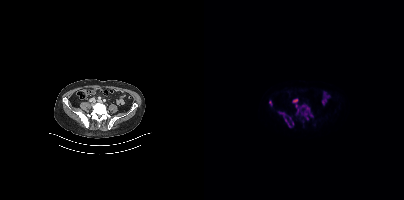
Findings: Coordinates are pixels of the whole 404×200 image, on the PET (right) panel. PSMA-avid tumor lesion bounding boxes (x0,y0,x1,y1): [297,105,313,116] [279,111,293,127] [293,98,298,102] [269,101,272,105] [302,119,304,126].
- Two-panel axial: CT | PSMA PET, [18F]PSMA-1007 tracer
- slice position z = -870 mm